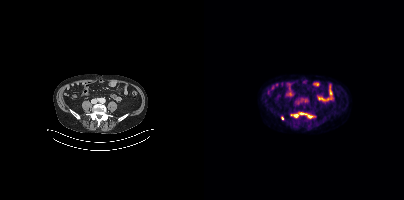
Coordinates are pixels of the whole 404×200 image, on the PET (right) panel. PSMA-avid tumor lesion bounding box (x1, y1, x2, y2): x1=299 y1=112 x2=310 y2=117. Small PSMA-avid foci (2 to 4 PET voxels across) near (center x, center y): (296, 115) | (282, 118). Left: CT. Right: PSMA PET, same axial level, 18F tracer.